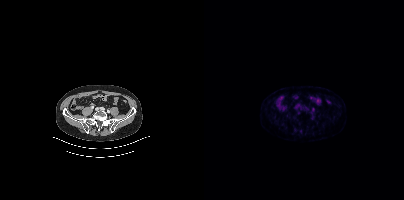
This slice has no annotated PSMA-avid lesion.
modality: PSMA PET/CT | tracer: [68Ga]Ga-PSMA-11 | view: axial